Paired axial CT (left) and PSMA PET (right), [18F]PSMA-1007 tracer. Acquired on Siemens Biograph mCT Flow 20. Slice 368 of 427. Any black rectangle over the head is a privacy mask, not anatomy.
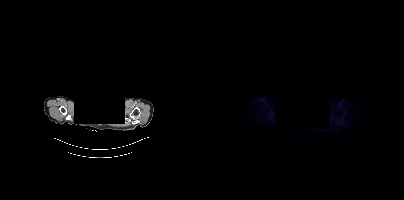
Negative for PSMA-avid disease on this slice.